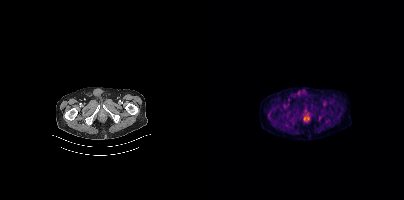
Two-panel axial: CT | PSMA PET, 18F tracer. This slice has no annotated PSMA-avid lesion.